Paired axial CT (left) and PSMA PET (right), 18F tracer.
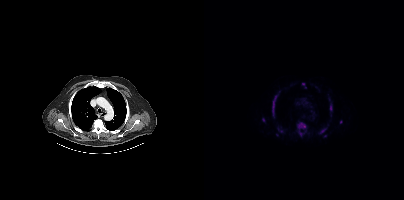
Coordinates are pixels of the whole 404×200 image, on the PET (right) panel. PSMA-avid tumor lesion bounding boxes (partial; 3 more foci not listed):
| # | x0 | y0 | x1 | y1 |
|---|---|---|---|---|
| 1 | 297 | 122 | 305 | 136 |
| 2 | 272 | 95 | 277 | 116 |
| 3 | 330 | 104 | 332 | 110 |
| 4 | 320 | 129 | 325 | 133 |
Small PSMA-avid foci (2 to 4 PET voxels across) near (center x, center y): (263, 119); (303, 83); (340, 122); (281, 131); (276, 134).